modality: PSMA PET/CT | tracer: [18F]PSMA-1007 | view: axial
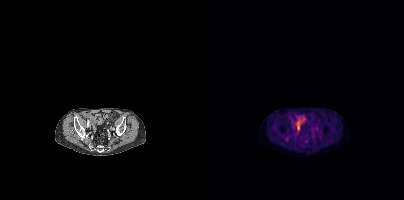
This slice has no annotated PSMA-avid lesion.